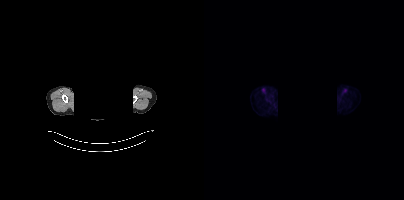
- Paired axial CT (left) and PSMA PET (right), [18F]PSMA-1007 tracer
- acquired on Siemens Biograph mCT Flow 20
- slice 389 of 429
- facial anatomy redacted by setting a rectangular region of the head to black
Findings: No tumor lesions annotated on this slice.